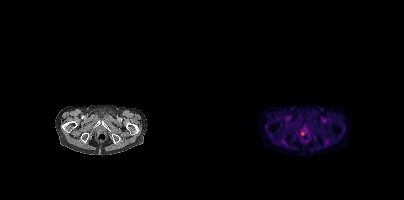
{"modality":"PSMA PET/CT","view":"axial","tracer":"18F","image_size":[404,200],"boxes_on":"pet_panel","coord_format":"x0,y0,x1,y1","lesion_bboxes":[],"small_foci_centers":[[302,133]]}